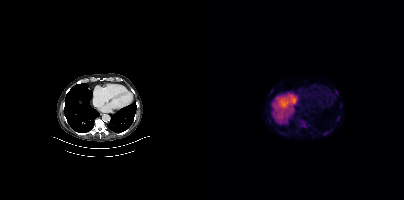
Coordinates are pixels of the whole 404×200 image, on the PET (right) panel. (showing 2 of 3 foci) Small PSMA-avid foci (2 to 4 PET voxels across) near (center x, center y): (337, 93) | (338, 118).
modality: PSMA PET/CT | tracer: [18F]PSMA-1007 | view: axial | PET matrix: 200×200